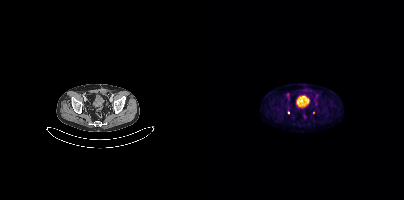
Two-panel axial: CT | PSMA PET, 18F-PSMA tracer. PET matrix 200×200, 4.1 mm in-plane voxel size. Only PSMA-avid lesion pieces thinner than 2 PET voxels on this slice (not listed).